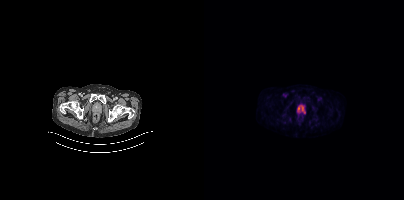
{"modality":"PSMA PET/CT","view":"axial","tracer":"[18F]PSMA-1007","image_size":[404,200],"boxes_on":"pet_panel","coord_format":"x0,y0,x1,y1","partial":true,"lesion_bboxes":[[301,106,303,110]],"small_foci_centers":[[298,108]]}